modality: PSMA PET/CT | tracer: 18F-PSMA | view: axial
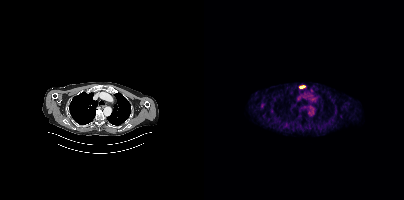
Coordinates are pixels of the whole 404×200 image, on the PET (right) panel. PSMA-avid tumor lesion bounding box (x0,y0,x1,y1): [299,85,305,88].